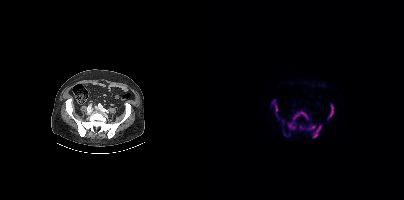
{"modality":"PSMA PET/CT","view":"axial","tracer":"18F-PSMA","image_size":[404,200],"boxes_on":"pet_panel","coord_format":"x0,y0,x1,y1","partial":true,"lesion_bboxes":[[287,111,308,129],[312,125,321,138],[327,103,334,119],[306,124,315,130],[272,99,277,111],[299,125,304,129],[282,120,284,124]],"small_foci_centers":[[285,134]]}